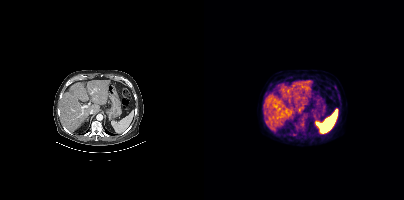
Findings: Coordinates are pixels of the whole 404×200 image, on the PET (right) panel. (showing 2 of 3 foci) Small PSMA-avid foci (2 to 4 PET voxels across) near (center x, center y): (294, 134) | (302, 124).
- Paired axial CT (left) and PSMA PET (right), 18F tracer